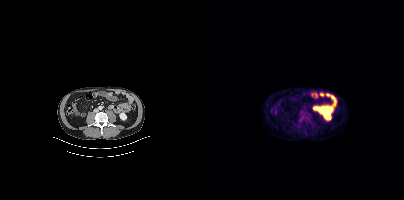
Coordinates are pixels of the whole 404×200 image, on the PET (right) panel. PSMA-avid tumor lesion bounding box (x0, y0)-(x1, y1): (299, 111)-(311, 123).